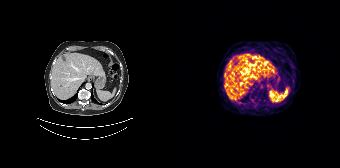
- Paired axial CT (left) and PSMA PET (right), 68Ga-PSMA tracer
- acquired on Siemens Biograph 64-4R TruePoint
- PET matrix 168×168, 4.1 mm in-plane voxel size
Findings: No PSMA-avid tumor lesions on this slice.